modality: PSMA PET/CT | tracer: [68Ga]Ga-PSMA-11 | view: axial | PET matrix: 168×168
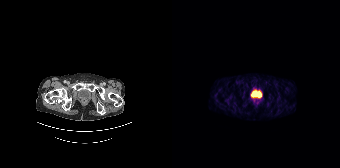
This slice has no annotated PSMA-avid lesion.